modality: PSMA PET/CT | tracer: 18F-PSMA | view: axial | de-identification: privacy mask over head
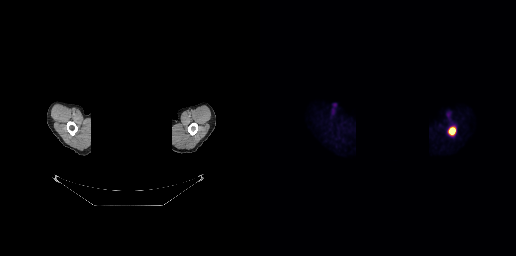
Coordinates are pixels of the whole 516×256 image, on the PET (right) panel. PSMA-avid tumor lesion bounding box (x1, y1, x2, y2): x1=448 y1=127 x2=455 y2=135.